Technique: Paired axial CT (left) and PSMA PET (right), 18F tracer. acquired on Siemens Biograph mCT Flow 20. slice position z = -429 mm.
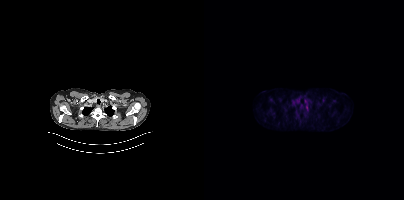
Findings: No tumor lesions annotated on this slice.